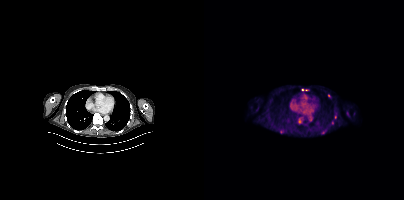
Two-panel axial: CT | PSMA PET, [18F]PSMA-1007 tracer. Coordinates are pixels of the whole 404×200 image, on the PET (right) panel. (showing 3 of 6 foci) Small PSMA-avid foci (2 to 4 PET voxels across) near (center x, center y): (329, 95) / (302, 89) / (281, 131).